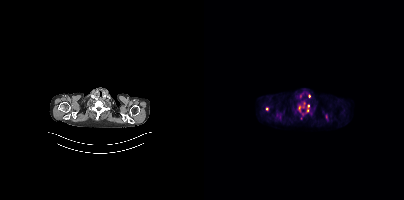
Coordinates are pixels of the whole 404×200 image, on the PET (right) panel. (showing 5 of 7 foci) PSMA-avid tumor lesion bounding boxes (x0, y0)-(x1, y1): (297, 102)-(305, 112); (306, 104)-(309, 112). Small PSMA-avid foci (2 to 4 PET voxels across) near (center x, center y): (267, 108); (302, 114); (277, 115).